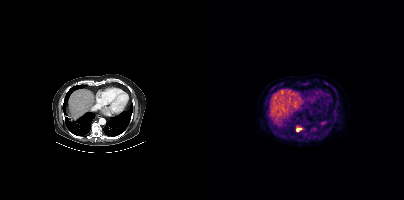
{"modality":"PSMA PET/CT","view":"axial","tracer":"18F","image_size":[404,200],"boxes_on":"pet_panel","coord_format":"x0,y0,x1,y1","lesion_bboxes":[[296,127,301,131]]}